- Left: CT. Right: PSMA PET, same axial level, [18F]PSMA-1007 tracer
- PET matrix 256×256, 2.7 mm in-plane voxel size
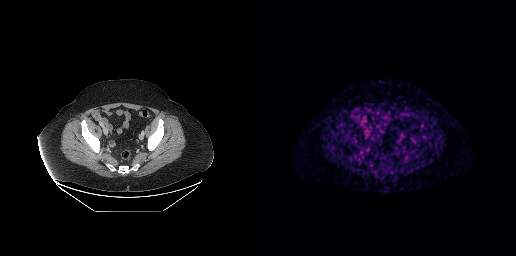
Findings: This slice has no annotated PSMA-avid lesion.